Technique: Two-panel axial: CT | PSMA PET, 18F-PSMA tracer.
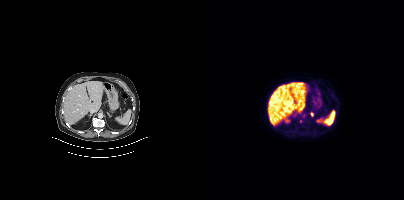
Findings: Coordinates are pixels of the whole 404×200 image, on the PET (right) panel. (showing 1 of 2 foci) Small PSMA-avid focus (2 to 4 PET voxels across) near (center x, center y): (312, 114).